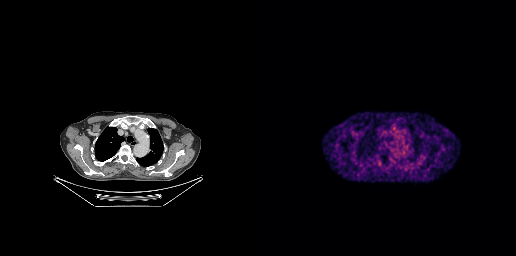
{"image_size":[516,256],"boxes_on":"pet_panel","coord_format":"x0,y0,x1,y1","psma_avid_lesions":false,"modality":"PSMA PET/CT","view":"axial","tracer":"68Ga-PSMA"}